Technique: Paired axial CT (left) and PSMA PET (right), [68Ga]Ga-PSMA-11 tracer. PET matrix 168×168, 4.1 mm in-plane voxel size.
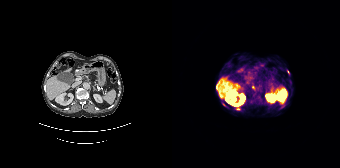
Findings: Coordinates are pixels of the whole 340×168 image, on the PET (right) panel. (showing 4 of 5 foci) PSMA-avid tumor lesion bounding boxes (x0, y0)-(x1, y1): (236, 107)-(240, 110) | (222, 103)-(226, 106). Small PSMA-avid foci (2 to 4 PET voxels across) near (center x, center y): (281, 107) | (252, 87).